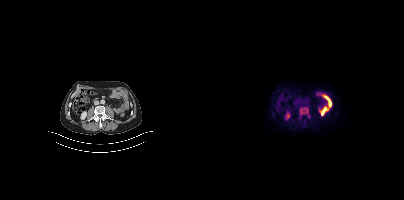
Technique: Left: CT. Right: PSMA PET, same axial level, 18F tracer. acquired on Siemens Biograph mCT Flow 20. slice 159 of 413. PET matrix 200×200, 4.1 mm in-plane voxel size.
Findings: Coordinates are pixels of the whole 404×200 image, on the PET (right) panel. (showing 2 of 3 foci) PSMA-avid tumor lesion bounding box (x0, y0)-(x1, y1): (301, 108)-(302, 113). Small PSMA-avid focus (2 to 4 PET voxels across) near (center x, center y): (306, 110).